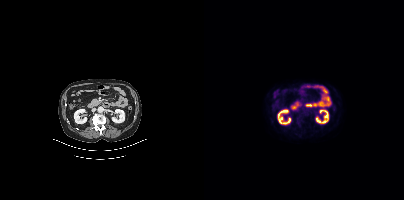
Two-panel axial: CT | PSMA PET, [18F]PSMA-1007 tracer. Slice position z = -610 mm. No PSMA-avid tumor lesions on this slice.